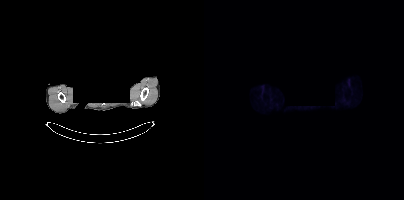
{"modality":"PSMA PET/CT","view":"axial","tracer":"[18F]PSMA-1007","image_size":[404,200],"boxes_on":"pet_panel","coord_format":"x0,y0,x1,y1","psma_avid_lesions":false,"redaction":"head region blanked (face removed)"}